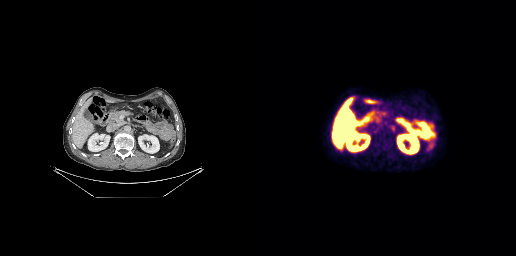
modality: PSMA PET/CT | tracer: 18F-PSMA | view: axial
Coordinates are pixels of the whole 516×256 image, on the PET (right) panel. PSMA-avid tumor lesion bounding box (x0,y0,x1,y1): [390,124,395,130].